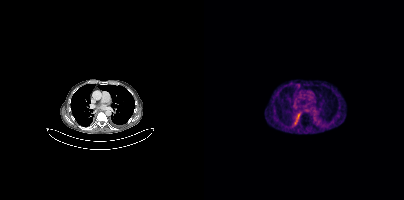
Left: CT. Right: PSMA PET, same axial level, 68Ga tracer. Slice 282 of 413.
Coordinates are pixels of the whole 404×200 image, on the PET (right) panel. PSMA-avid tumor lesion bounding boxes:
| # | x0 | y0 | x1 | y1 |
|---|---|---|---|---|
| 1 | 305 | 108 | 309 | 112 |